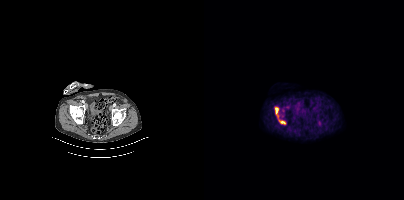
Coordinates are pixels of the whole 404×200 image, on the PET (right) panel. PSMA-avid tumor lesion bounding box (x0,y0,x1,y1): [275,107,286,124]. Small PSMA-avid focus (2 to 4 PET voxels across) near (center x, center y): (319, 122).